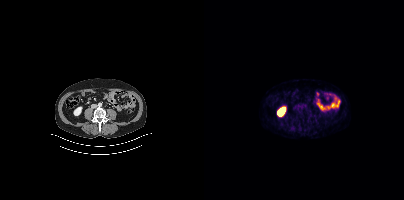
{"modality":"PSMA PET/CT","view":"axial","tracer":"68Ga-PSMA","image_size":[404,200],"boxes_on":"pet_panel","coord_format":"x0,y0,x1,y1","psma_avid_lesions":false}